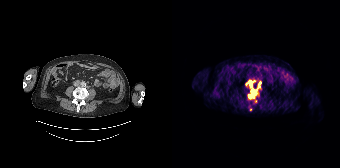
Left: CT. Right: PSMA PET, same axial level, 68Ga tracer. Acquired on Siemens Biograph 64-4R TruePoint. PET matrix 168×168, 4.1 mm in-plane voxel size.
Coordinates are pixels of the whole 340×168 image, on the PET (right) panel. PSMA-avid tumor lesion bounding boxes (partial; 3 more foci not listed):
| # | x0 | y0 | x1 | y1 |
|---|---|---|---|---|
| 1 | 249 | 81 | 252 | 87 |
| 2 | 251 | 90 | 256 | 94 |
Small PSMA-avid foci (2 to 4 PET voxels across) near (center x, center y): (258, 86); (249, 96).